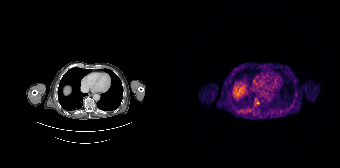
Technique: Left: CT. Right: PSMA PET, same axial level, [68Ga]Ga-PSMA-11 tracer. PET matrix 168×168, 4.1 mm in-plane voxel size.
Findings: Only PSMA-avid lesion pieces thinner than 2 PET voxels on this slice (not listed).